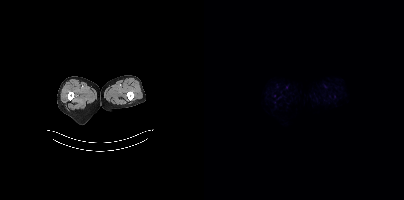
- Left: CT. Right: PSMA PET, same axial level, 18F tracer
- acquired on Siemens Biograph mCT Flow 20
Findings: Negative for PSMA-avid disease on this slice.